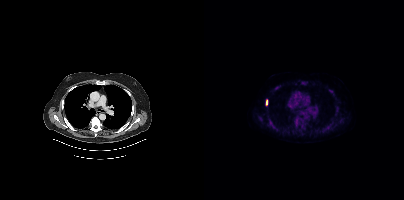
Paired axial CT (left) and PSMA PET (right), 18F-PSMA tracer. Acquired on Siemens Biograph mCT Flow 20. PET matrix 200×200, 4.1 mm in-plane voxel size. Coordinates are pixels of the whole 404×200 image, on the PET (right) panel. PSMA-avid tumor lesion bounding boxes (x0, y0)-(x1, y1): (294, 117)-(302, 128) | (267, 117)-(276, 129) | (321, 126)-(328, 133) | (335, 108)-(339, 114) | (302, 81)-(306, 85) | (302, 125)-(305, 129) | (275, 86)-(279, 89). Small PSMA-avid foci (2 to 4 PET voxels across) near (center x, center y): (260, 119) | (330, 91) | (341, 120) | (266, 101).